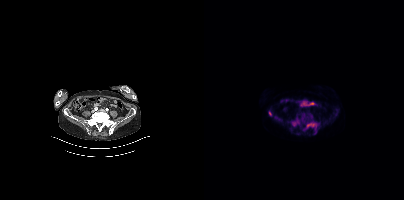
modality: PSMA PET/CT | tracer: [18F]PSMA-1007 | view: axial | PET matrix: 200×200
Coordinates are pixels of the whole 404×200 image, on the PET (right) panel. PSMA-avid tumor lesion bounding boxes (x0,y0,x1,y1): [306,122,318,133]; [291,120,298,126]. Small PSMA-avid foci (2 to 4 PET voxels across) near (center x, center y): (270, 113); (301, 117).